The face region was removed for patient privacy by blanking a rectangle over the head. Left: CT. Right: PSMA PET, same axial level, 18F-PSMA tracer. PET matrix 256×256, 2.7 mm in-plane voxel size.
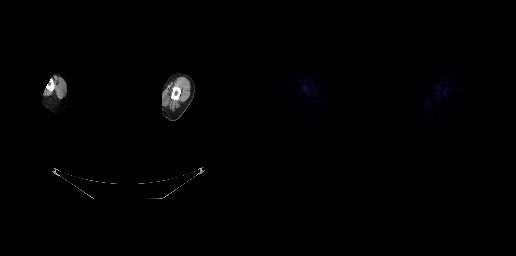
No tumor lesions annotated on this slice.